Paired axial CT (left) and PSMA PET (right), 18F-PSMA tracer. Slice 191 of 403. PET matrix 200×200, 4.1 mm in-plane voxel size.
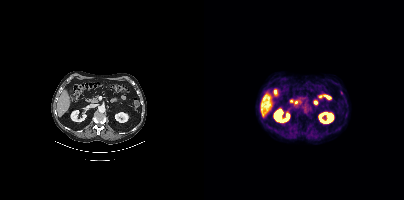
Coordinates are pixels of the whole 404×200 image, on the PET (right) panel. Small PSMA-avid focus (2 to 4 PET voxels across) near (center x, center y): (341, 92).